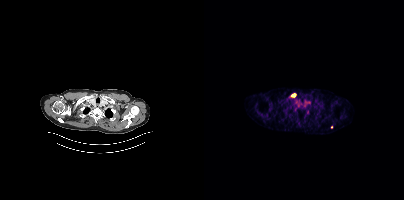
Findings: Coordinates are pixels of the whole 404×200 image, on the PET (right) panel. Small PSMA-avid foci (2 to 4 PET voxels across) near (center x, center y): (293, 95) | (331, 126).
Technique: Paired axial CT (left) and PSMA PET (right), 68Ga-PSMA tracer.